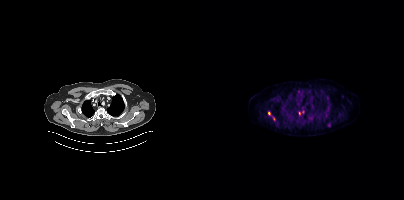
- Two-panel axial: CT | PSMA PET, [18F]PSMA-1007 tracer
- slice 321 of 411
Findings: Coordinates are pixels of the whole 404×200 image, on the PET (right) panel. Small PSMA-avid foci (2 to 4 PET voxels across) near (center x, center y): (328, 124) / (299, 113) / (269, 113) / (273, 119) / (302, 112).